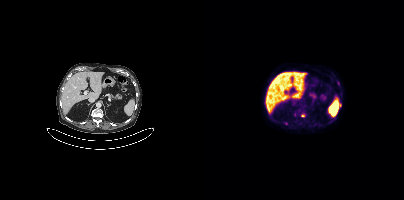
modality: PSMA PET/CT | tracer: [18F]PSMA-1007 | view: axial | PET matrix: 200×200
Coordinates are pixels of the whole 404×200 image, on the PET (right) panel. Small PSMA-avid focus (2 to 4 PET voxels across) near (center x, center y): (303, 115).